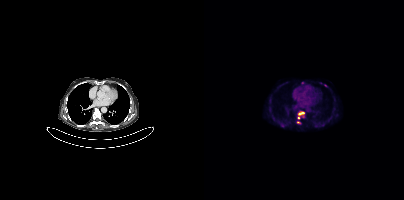
Coordinates are pixels of the whole 404×200 image, on the PET (right) panel. (showing 4 of 5 foci) PSMA-avid tumor lesion bounding box (x0,y0,x1,y1): [298,112,304,115]. Small PSMA-avid foci (2 to 4 PET voxels across) near (center x, center y): (298, 122) (299, 118) (302, 82).